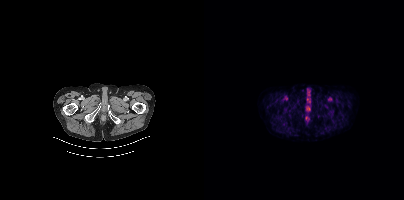
modality: PSMA PET/CT | tracer: 18F-PSMA | view: axial | PET matrix: 200×200
No tumor lesions annotated on this slice.